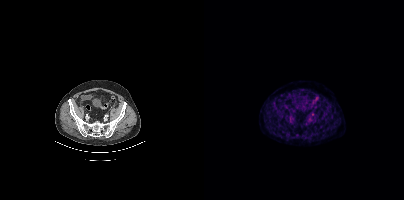
No tumor lesions annotated on this slice.